Paired axial CT (left) and PSMA PET (right), 68Ga-PSMA tracer. Acquired on Siemens Biograph mCT Flow 20. Slice position z = -1308 mm.
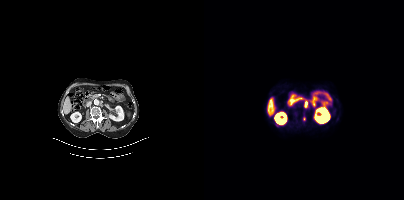
Coordinates are pixels of the whole 404×200 image, on the PET (right) panel. Small PSMA-avid foci (2 to 4 PET voxels across) near (center x, center y): (306, 104) / (304, 119).